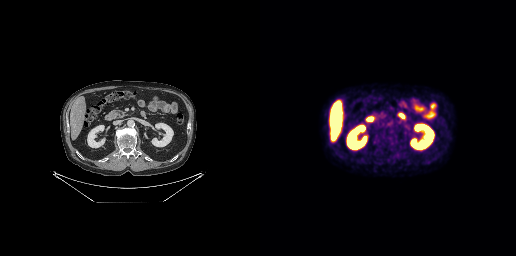
Two-panel axial: CT | PSMA PET, [18F]PSMA-1007 tracer. Acquired on GE Discovery 690. This slice has no annotated PSMA-avid lesion.